Technique: Left: CT. Right: PSMA PET, same axial level, 18F tracer. acquired on Siemens Biograph mCT Flow 20.
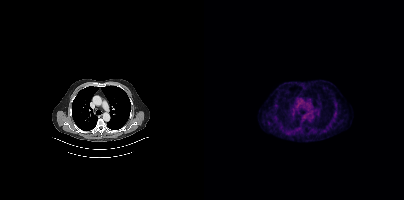
Findings: No PSMA-avid tumor lesions on this slice.